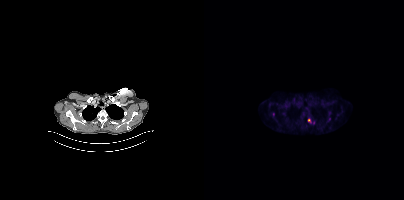
Coordinates are pixels of the whole 404×200 image, on the PET (right) panel. Small PSMA-avid foci (2 to 4 PET voxels across) near (center x, center y): (273, 114); (308, 119).